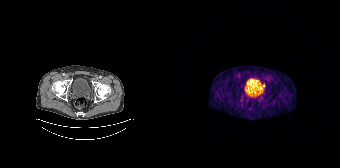
Coordinates are pixels of the whole 340×168 image, on the PET (right) panel. Small PSMA-avid focus (2 to 4 PET voxels across) near (center x, center y): (264, 85).